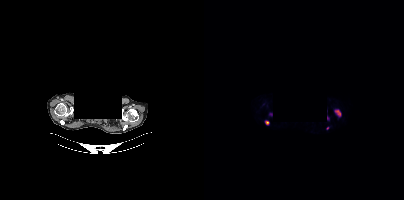
{"modality":"PSMA PET/CT","view":"axial","tracer":"18F","image_size":[404,200],"boxes_on":"pet_panel","coord_format":"x0,y0,x1,y1","lesion_bboxes":[[334,109,341,115],[265,120,269,125]],"small_foci_centers":[[271,114],[327,127]],"deidentification":"rectangular block over head set to black"}